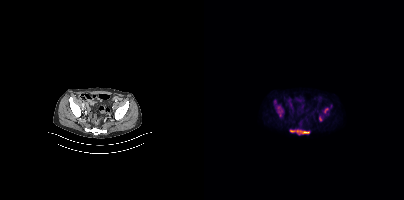
{"modality":"PSMA PET/CT","view":"axial","tracer":"18F","image_size":[404,200],"boxes_on":"pet_panel","coord_format":"x0,y0,x1,y1","partial":true,"lesion_bboxes":[[290,130,309,134],[277,107,279,112],[319,116,321,120]]}